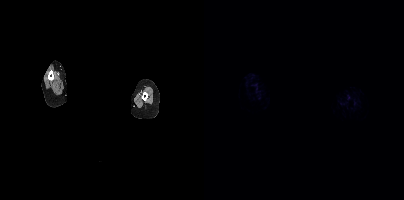
Head region blanked for anonymization (face removed).
Negative for PSMA-avid disease on this slice.